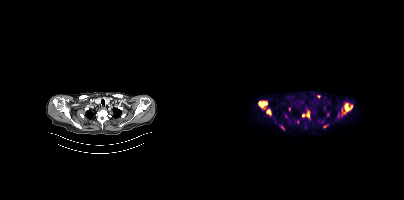
Coordinates are pixels of the whole 404×200 image, on the PET (right) panel. (showing 12 of 13 foci) PSMA-avid tumor lesion bounding boxes (x0, y0)-(x1, y1): (341, 103)-(352, 116) / (258, 101)-(267, 107) / (266, 109)-(271, 115) / (307, 112)-(309, 116) / (323, 125)-(328, 127). Small PSMA-avid foci (2 to 4 PET voxels across) near (center x, center y): (303, 115) / (282, 127) / (289, 109) / (285, 116) / (297, 122) / (318, 96) / (327, 114).